Left: CT. Right: PSMA PET, same axial level, [18F]PSMA-1007 tracer. Slice position z = -362 mm. PET matrix 200×200, 4.1 mm in-plane voxel size.
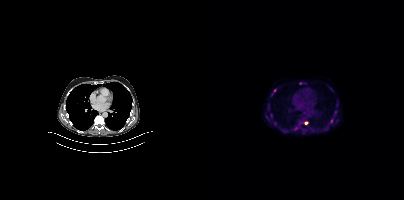
Coordinates are pixels of the whole 404×200 image, on the PET (right) panel. (showing 7 of 8 foci) PSMA-avid tumor lesion bounding boxes (x0,y0,x1,y1): [271,89,276,95] [299,82,306,84]. Small PSMA-avid foci (2 to 4 PET voxels across) near (center x, center y): (305, 123) (332, 119) (295, 128) (335, 112) (268, 107).